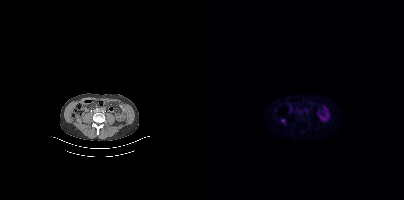
Left: CT. Right: PSMA PET, same axial level, 18F tracer. Slice 157 of 435. Coordinates are pixels of the whole 404×200 image, on the PET (right) panel. Small PSMA-avid focus (2 to 4 PET voxels across) near (center x, center y): (282, 120).